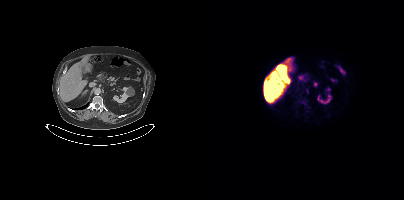
{"modality":"PSMA PET/CT","view":"axial","tracer":"18F-PSMA","image_size":[404,200],"boxes_on":"pet_panel","coord_format":"x0,y0,x1,y1","lesion_bboxes":[],"small_foci_centers":[[307,90]]}